Two-panel axial: CT | PSMA PET, 18F tracer. Slice position z = -456 mm.
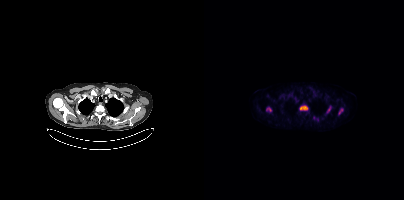
Coordinates are pixels of the whole 404×200 image, on the PET (right) panel. PSMA-avid tumor lesion bounding boxes (partial; 1 more focus not listed):
| # | x0 | y0 | x1 | y1 |
|---|---|---|---|---|
| 1 | 300 | 105 | 307 | 110 |
| 2 | 339 | 108 | 343 | 114 |
| 3 | 327 | 106 | 330 | 112 |
| 4 | 267 | 108 | 271 | 111 |